Two-panel axial: CT | PSMA PET, 18F-PSMA tracer. Slice position z = -600 mm. PET matrix 200×200, 4.1 mm in-plane voxel size.
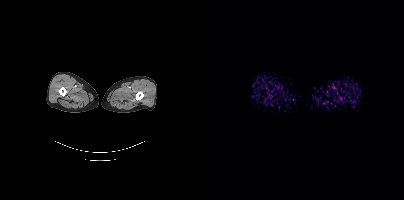
No tumor lesions annotated on this slice.